Technique: Left: CT. Right: PSMA PET, same axial level, 18F-PSMA tracer. PET matrix 168×168, 4.1 mm in-plane voxel size.
Note: Facial anatomy redacted by setting a rectangular region of the head to black.
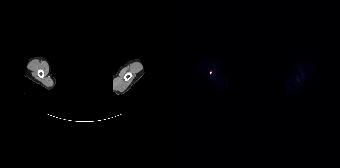
Findings: Coordinates are pixels of the whole 340×168 image, on the PET (right) panel. Small PSMA-avid focus (2 to 4 PET voxels across) near (center x, center y): (210, 72).